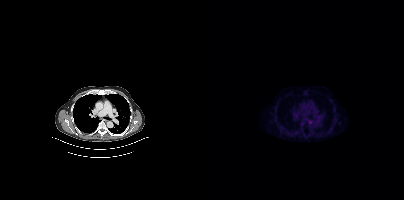
Findings: Negative for PSMA-avid disease on this slice.
Technique: Left: CT. Right: PSMA PET, same axial level, [18F]PSMA-1007 tracer.